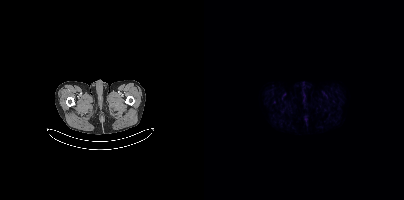
Technique: Paired axial CT (left) and PSMA PET (right), 18F-PSMA tracer. acquired on Siemens Biograph mCT Flow 20. slice 19 of 403. PET matrix 200×200, 4.1 mm in-plane voxel size.
Findings: No tumor lesions annotated on this slice.